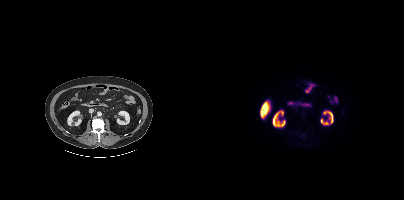
This slice has no annotated PSMA-avid lesion.